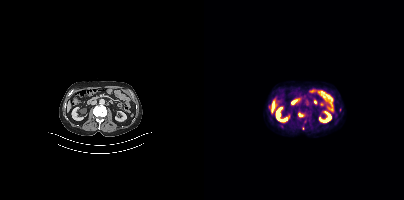
Coordinates are pixels of the whole 404×200 image, on the PET (right) panel. Small PSMA-avid foci (2 to 4 PET voxels across) near (center x, center y): (300, 114); (303, 128).